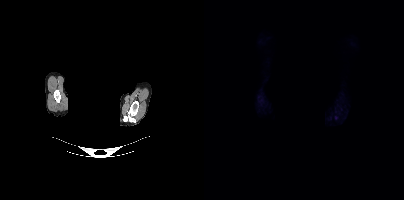
The face region was removed for patient privacy by blanking a rectangle over the head.
This slice has no annotated PSMA-avid lesion.